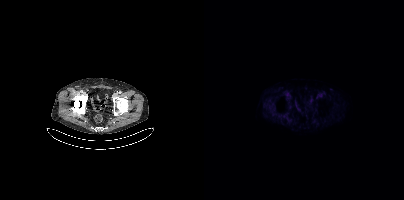
No PSMA-avid tumor lesions on this slice.
modality: PSMA PET/CT | tracer: 18F-PSMA | view: axial